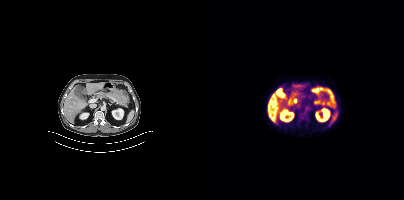
{"modality":"PSMA PET/CT","view":"axial","tracer":"[18F]PSMA-1007","image_size":[404,200],"boxes_on":"pet_panel","coord_format":"x0,y0,x1,y1","psma_avid_lesions":false}